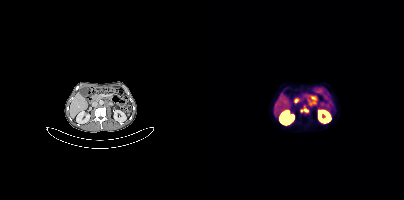
Coordinates are pixels of the whole 404×200 image, on the PET (right) panel. PSMA-avid tumor lesion bounding boxes:
| # | x0 | y0 | x1 | y1 |
|---|---|---|---|---|
| 1 | 308 | 95 | 317 | 105 |
| 2 | 300 | 107 | 309 | 113 |
Left: CT. Right: PSMA PET, same axial level, [68Ga]Ga-PSMA-11 tracer. Slice position z = -1440 mm. PET matrix 200×200, 4.1 mm in-plane voxel size.